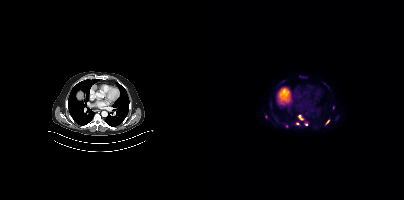
Paired axial CT (left) and PSMA PET (right), 18F-PSMA tracer. Acquired on Siemens Biograph mCT Flow 20. Coordinates are pixels of the whole 404×200 image, on the PET (right) panel. (showing 5 of 6 foci) PSMA-avid tumor lesion bounding box (x0,y0,x1,y1): [298,115,303,120]. Small PSMA-avid foci (2 to 4 PET voxels across) near (center x, center y): (327, 121); (306, 124); (297, 123); (286, 125).